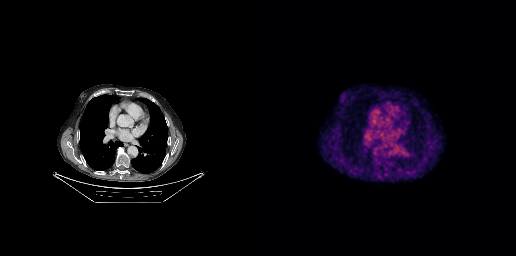
This slice has no annotated PSMA-avid lesion.